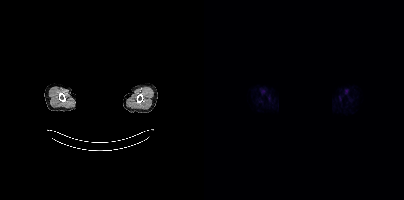
Face de-identified by blanking a block of the head. Two-panel axial: CT | PSMA PET, 68Ga-PSMA tracer. Acquired on Siemens Biograph mCT Flow 20. No tumor lesions annotated on this slice.